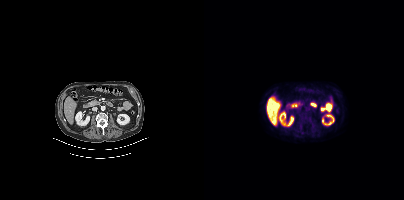
modality: PSMA PET/CT | tracer: 18F-PSMA | view: axial | PET matrix: 200×200
No PSMA-avid tumor lesions on this slice.